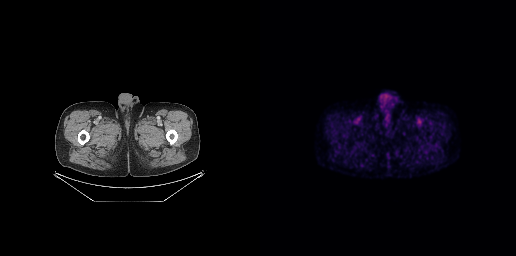
- Left: CT. Right: PSMA PET, same axial level, 18F tracer
- slice 55 of 299
- PET matrix 256×256, 2.7 mm in-plane voxel size
Findings: No tumor lesions annotated on this slice.